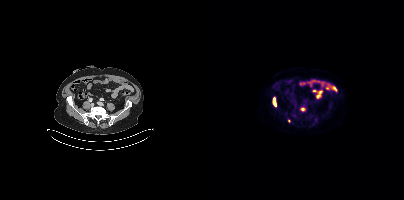
Paired axial CT (left) and PSMA PET (right), 18F-PSMA tracer.
Coordinates are pixels of the whole 404×200 image, on the PET (right) panel. PSMA-avid tumor lesion bounding boxes:
| # | x0 | y0 | x1 | y1 |
|---|---|---|---|---|
| 1 | 272 | 97 | 276 | 106 |
| 2 | 300 | 107 | 305 | 111 |
Small PSMA-avid focus (2 to 4 PET voxels across) near (center x, center y): (289, 121).